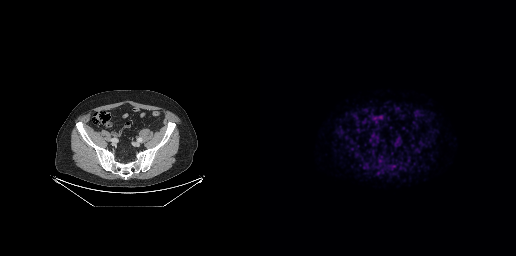
Coordinates are pixels of the whole 516×256 image, on the PET (right) panel. (showing 1 of 2 foci) Small PSMA-avid focus (2 to 4 PET voxels across) near (center x, center y): (396, 144).